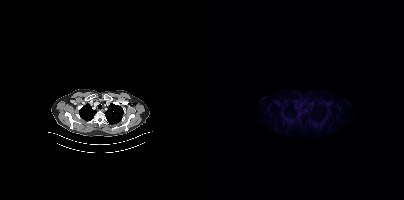
Findings: No PSMA-avid tumor lesions on this slice.
- Two-panel axial: CT | PSMA PET, 18F tracer